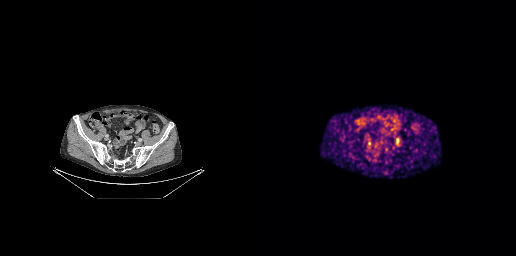
{"modality":"PSMA PET/CT","view":"axial","tracer":"68Ga-PSMA","image_size":[516,256],"boxes_on":"pet_panel","coord_format":"x0,y0,x1,y1","lesion_bboxes":[],"small_foci_centers":[[397,140]]}